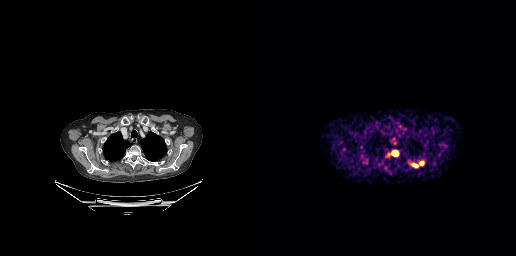
Coordinates are pixels of the whole 516×256 image, on the PET (right) panel. (showing 3 of 4 foci) PSMA-avid tumor lesion bounding boxes (x0, y0)-(x1, y1): (387, 151)-(397, 156) | (411, 161)-(422, 167) | (360, 154)-(364, 159).